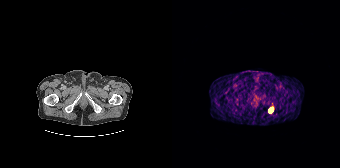
{"modality":"PSMA PET/CT","view":"axial","tracer":"68Ga","image_size":[340,168],"boxes_on":"pet_panel","coord_format":"x0,y0,x1,y1","lesion_bboxes":[[268,107,273,113]]}